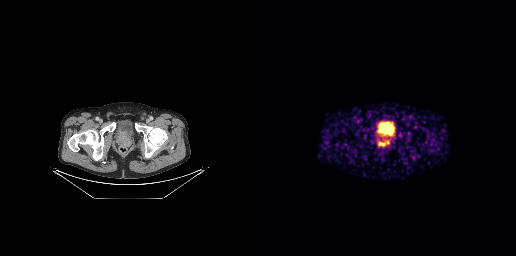
Coordinates are pixels of the whole 516×256 image, on the PET (right) panel. PSMA-avid tumor lesion bounding boxes:
| # | x0 | y0 | x1 | y1 |
|---|---|---|---|---|
| 1 | 379 | 142 | 385 | 145 |
Small PSMA-avid focus (2 to 4 PET voxels across) near (center x, center y): (387, 142).
Paired axial CT (left) and PSMA PET (right), [68Ga]Ga-PSMA-11 tracer. PET matrix 256×256, 2.7 mm in-plane voxel size.